- Two-panel axial: CT | PSMA PET, 18F tracer
- acquired on GE Discovery 690
- slice 198 of 263
- PET matrix 256×256, 2.7 mm in-plane voxel size
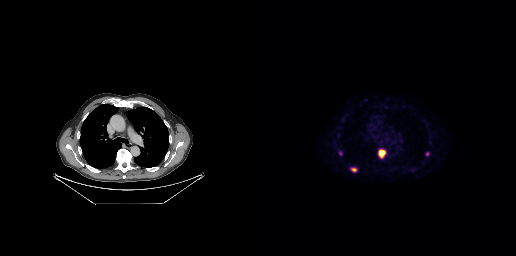
Findings: Coordinates are pixels of the whole 516×256 image, on the PET (right) panel. PSMA-avid tumor lesion bounding boxes (x1, y1, x2, y2): x1=378 y1=149 x2=386 y2=158; x1=350 y1=167 x2=357 y2=172. Small PSMA-avid foci (2 to 4 PET voxels across) near (center x, center y): (427, 153); (340, 153).